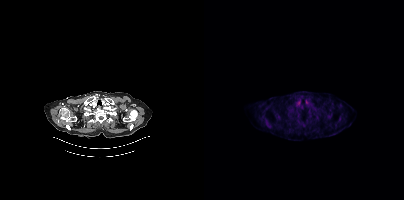
Negative for PSMA-avid disease on this slice. Left: CT. Right: PSMA PET, same axial level, 18F tracer. PET matrix 200×200, 4.1 mm in-plane voxel size.